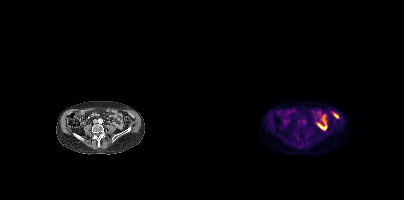
{"modality":"PSMA PET/CT","view":"axial","tracer":"18F-PSMA","image_size":[404,200],"boxes_on":"pet_panel","coord_format":"x0,y0,x1,y1","psma_avid_lesions":false}